- Paired axial CT (left) and PSMA PET (right), 18F-PSMA tracer
- acquired on GE Discovery 690
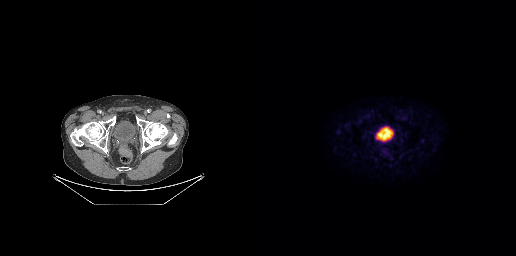
Findings: This slice has no annotated PSMA-avid lesion.